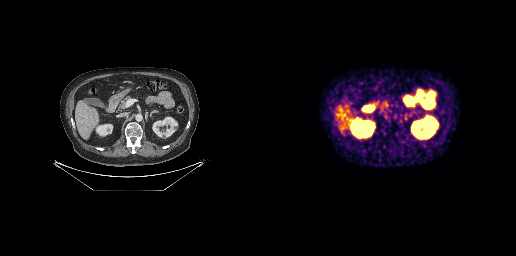
No PSMA-avid tumor lesions on this slice. Two-panel axial: CT | PSMA PET, 68Ga tracer. PET matrix 256×256, 2.7 mm in-plane voxel size.